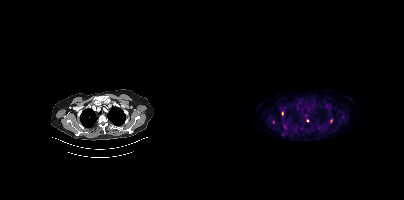
Technique: Paired axial CT (left) and PSMA PET (right), 18F tracer. slice position z = -1007 mm.
Findings: Coordinates are pixels of the whole 404×200 image, on the PET (right) panel. Small PSMA-avid foci (2 to 4 PET voxels across) near (center x, center y): (331, 120) | (282, 113) | (285, 127) | (273, 122) | (307, 120) | (282, 134).